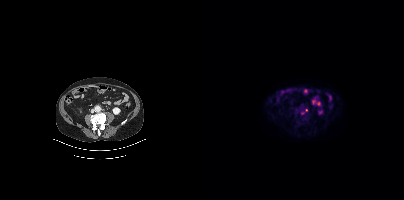
Left: CT. Right: PSMA PET, same axial level, [18F]PSMA-1007 tracer. Coordinates are pixels of the whole 404×200 image, on the PET (right) panel. (showing 1 of 2 foci) Small PSMA-avid focus (2 to 4 PET voxels across) near (center x, center y): (306, 110).